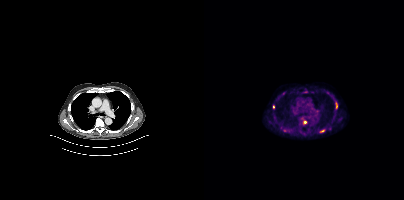
{"modality":"PSMA PET/CT","view":"axial","tracer":"18F","image_size":[404,200],"boxes_on":"pet_panel","coord_format":"x0,y0,x1,y1","partial":true,"lesion_bboxes":[[303,120,306,124],[336,103,337,108],[320,130,324,132]],"small_foci_centers":[[273,106]]}